- Paired axial CT (left) and PSMA PET (right), 18F tracer
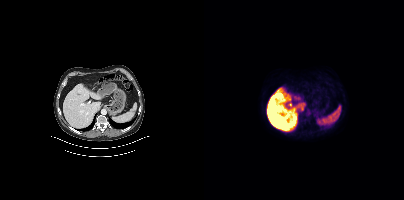
Findings: Negative for PSMA-avid disease on this slice.